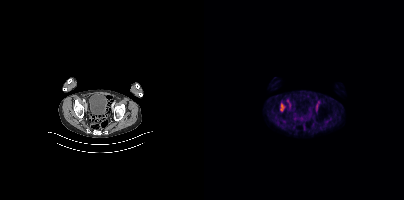
Coordinates are pixels of the whole 404×200 image, on the PET (right) panel. PSMA-avid tumor lesion bounding boxes:
| # | x0 | y0 | x1 | y1 |
|---|---|---|---|---|
| 1 | 281 | 104 | 283 | 110 |
Two-panel axial: CT | PSMA PET, [18F]PSMA-1007 tracer. PET matrix 200×200, 4.1 mm in-plane voxel size.